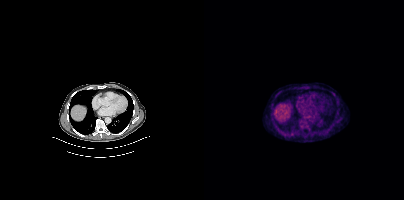
modality: PSMA PET/CT | tracer: [18F]PSMA-1007 | view: axial | PET matrix: 200×200
No tumor lesions annotated on this slice.